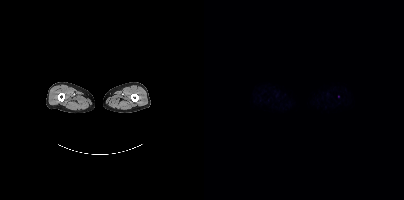
Left: CT. Right: PSMA PET, same axial level, 18F-PSMA tracer. PET matrix 200×200, 4.1 mm in-plane voxel size. Coordinates are pixels of the whole 404×200 image, on the PET (right) panel. Small PSMA-avid focus (2 to 4 PET voxels across) near (center x, center y): (338, 96).